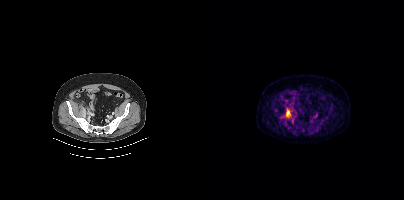
Technique: Paired axial CT (left) and PSMA PET (right), 18F-PSMA tracer. slice 145 of 454. PET matrix 200×200, 4.1 mm in-plane voxel size.
Findings: Coordinates are pixels of the whole 404×200 image, on the PET (right) panel. PSMA-avid tumor lesion bounding box (x0, y0)-(x1, y1): (285, 108)-(291, 117).